- Paired axial CT (left) and PSMA PET (right), [18F]PSMA-1007 tracer
- slice 44 of 263
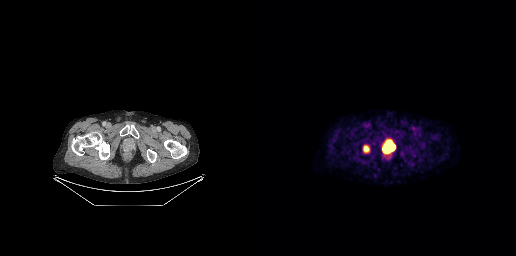
Findings: Coordinates are pixels of the whole 516×256 image, on the PET (right) panel. PSMA-avid tumor lesion bounding boxes (x0,y0,x1,y1): [384,141,394,151] [363,145,369,152].